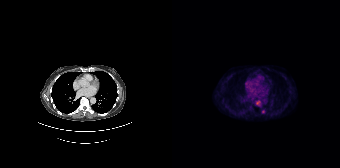
{"modality":"PSMA PET/CT","view":"axial","tracer":"[18F]PSMA-1007","image_size":[340,168],"boxes_on":"pet_panel","coord_format":"x0,y0,x1,y1","lesion_bboxes":[[256,100,260,105]],"small_foci_centers":[[263,111]]}